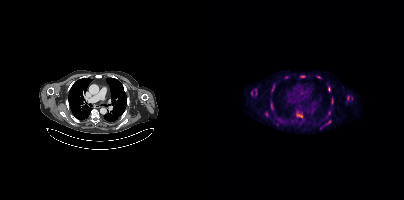
Coordinates are pixels of the whole 404×200 image, on the PET (right) panel. (showing 11 of 12 foci) PSMA-avid tumor lesion bounding boxes (x1, y1, x2, y2): x1=297 y1=114 x2=302 y2=117 / x1=270 y1=102 x2=273 y2=107 / x1=265 y1=112 x2=268 y2=116 / x1=347 y1=96 x2=349 y2=100 / x1=326 y1=120 x2=330 y2=124 / x1=272 y1=86 x2=274 y2=90 / x1=328 y1=87 x2=330 y2=91. Small PSMA-avid foci (2 to 4 PET voxels across) near (center x, center y): (286, 77) / (318, 77) / (302, 76) / (329, 113).